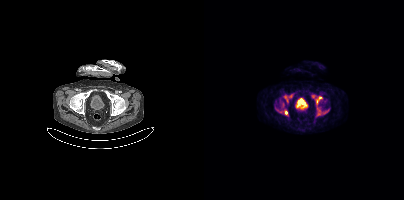
- Two-panel axial: CT | PSMA PET, [18F]PSMA-1007 tracer
Findings: Coordinates are pixels of the whole 404×200 image, on the PET (right) panel. (showing 5 of 8 foci) PSMA-avid tumor lesion bounding boxes (x0, y0)-(x1, y1): (283, 94)-(293, 103); (316, 96)-(322, 104); (284, 110)-(287, 115). Small PSMA-avid foci (2 to 4 PET voxels across) near (center x, center y): (319, 114); (319, 110).